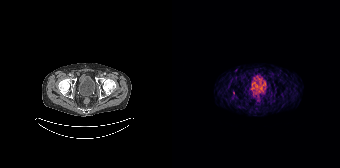
{"modality":"PSMA PET/CT","view":"axial","tracer":"[68Ga]Ga-PSMA-11","image_size":[340,168],"boxes_on":"pet_panel","coord_format":"x0,y0,x1,y1","psma_avid_lesions":false}